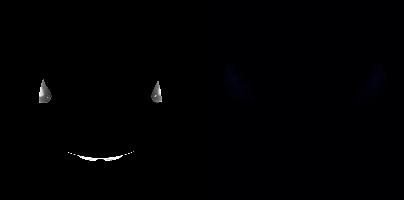
No PSMA-avid tumor lesions on this slice.
Any black rectangle over the head is a privacy mask, not anatomy.